modality: PSMA PET/CT | tracer: 18F-PSMA | view: axial | PET matrix: 200×200 | redaction: face masked with black rectangle
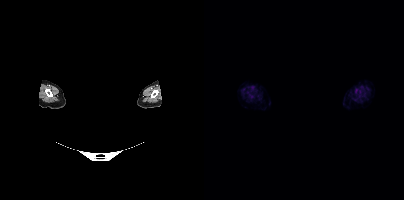
No PSMA-avid tumor lesions on this slice.